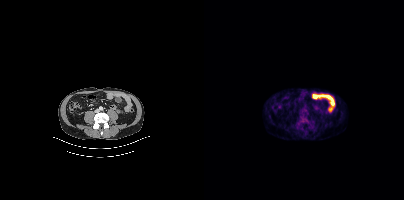
Coordinates are pixels of the whole 404×200 image, on the PET (right) panel. PSMA-avid tumor lesion bounding box (x1, y1, x2, y2): x1=302 y1=115 x2=312 y2=125. Paired axial CT (left) and PSMA PET (right), 18F tracer. Acquired on Siemens Biograph mCT Flow 20. PET matrix 200×200, 4.1 mm in-plane voxel size.